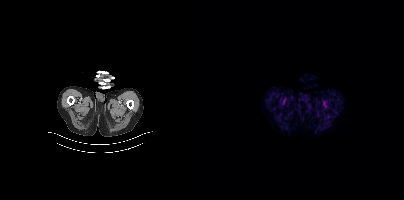
modality: PSMA PET/CT | tracer: 18F | view: axial | PET matrix: 200×200
Negative for PSMA-avid disease on this slice.